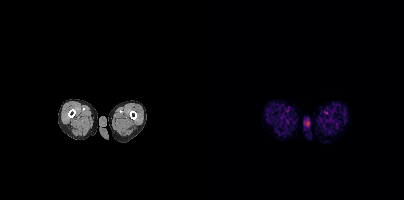
Negative for PSMA-avid disease on this slice. Paired axial CT (left) and PSMA PET (right), 18F tracer.